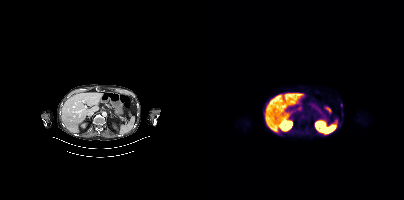
Findings: Coordinates are pixels of the whole 404×200 image, on the PET (right) panel. (showing 1 of 2 foci) PSMA-avid tumor lesion bounding box (x0, y0)-(x1, y1): (341, 103)-(342, 107).
- Two-panel axial: CT | PSMA PET, 18F tracer